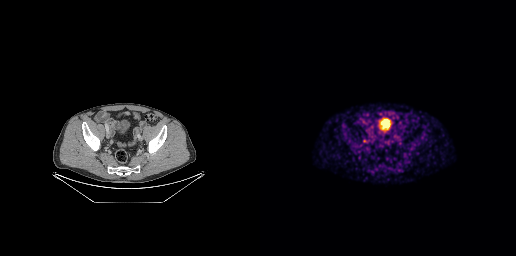
Coordinates are pixels of the whole 516×256 image, on the PET (right) panel. PSMA-avid tumor lesion bounding box (x1, y1, x2, y2): x1=363 y1=139 x2=367 y2=142.